Two-panel axial: CT | PSMA PET, 18F tracer. Acquired on GE Discovery 690.
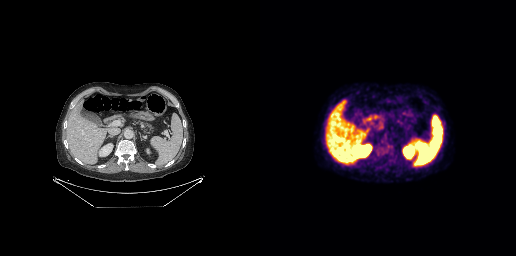
Negative for PSMA-avid disease on this slice.